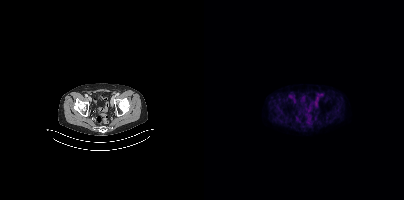
Findings: No PSMA-avid tumor lesions on this slice.
Technique: Left: CT. Right: PSMA PET, same axial level, 18F-PSMA tracer. PET matrix 200×200, 4.1 mm in-plane voxel size.